modality: PSMA PET/CT | tracer: 18F | view: axial | PET matrix: 200×200
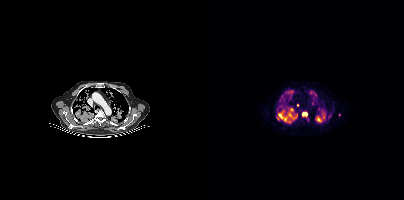
Coordinates are pixels of the whole 404×200 image, on the PET (right) panel. (showing 11 of 12 foci) PSMA-avid tumor lesion bounding boxes (x0,y0,x1,y1): [276,109,297,121]; [316,115,324,122]; [285,90,293,96]; [302,112,307,116]; [310,90,313,94]. Small PSMA-avid foci (2 to 4 PET voxels across) near (center x, center y): (316, 94); (292, 109); (297, 105); (322, 110); (283, 100); (318, 108).